Technique: Paired axial CT (left) and PSMA PET (right), 18F tracer. acquired on Siemens Biograph mCT Flow 20. slice 433 of 448.
Note: A rectangle over the head was blacked out to remove identifiable facial features.
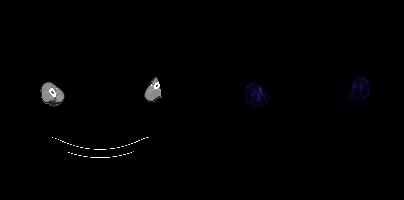
Findings: This slice has no annotated PSMA-avid lesion.